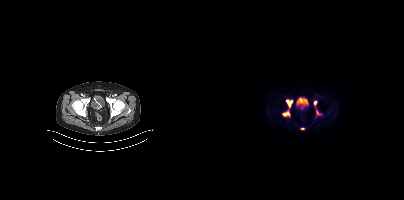
Paired axial CT (left) and PSMA PET (right), 18F tracer. Slice 79 of 395. PET matrix 200×200, 4.1 mm in-plane voxel size. Coordinates are pixels of the whole 404×200 image, on the PET (right) panel. PSMA-avid tumor lesion bounding boxes (x0, y0)-(x1, y1): (286, 99)-(292, 107) / (282, 110)-(289, 116) / (316, 109)-(321, 115) / (313, 100)-(317, 106). Small PSMA-avid focus (2 to 4 PET voxels across) near (center x, center y): (302, 128).